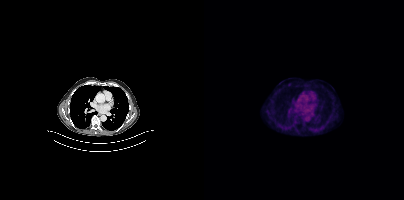
Coordinates are pixels of the whole 404×200 image, on the PET (right) panel. Small PSMA-avid focus (2 to 4 PET voxels across) near (center x, center y): (289, 84).